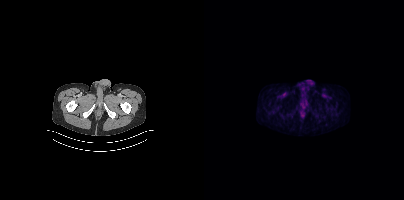
{"image_size":[404,200],"boxes_on":"pet_panel","coord_format":"x0,y0,x1,y1","psma_avid_lesions":false,"modality":"PSMA PET/CT","view":"axial","tracer":"18F-PSMA"}